Paired axial CT (left) and PSMA PET (right), 68Ga tracer. Slice position z = -1064 mm.
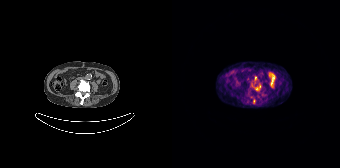
Coordinates are pixels of the whole 340×168 image, on the PET (right) panel. PSMA-avid tumor lesion bounding boxes (partial; 1 more focus not listed):
| # | x0 | y0 | x1 | y1 |
|---|---|---|---|---|
| 1 | 255 | 85 | 260 | 90 |
| 2 | 253 | 98 | 255 | 102 |